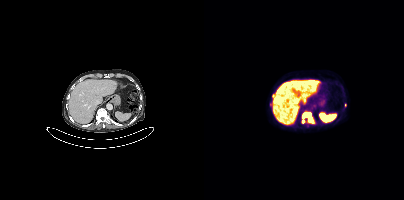
Coordinates are pixels of the whole 404×200 image, on the PET (right) panel. (showing 3 of 4 foci) PSMA-avid tumor lesion bounding box (x0,y0,x1,y1): [302,112,314,123]. Small PSMA-avid foci (2 to 4 PET voxels across) near (center x, center y): (271, 104), (273, 96).
modality: PSMA PET/CT | tracer: 18F-PSMA | view: axial